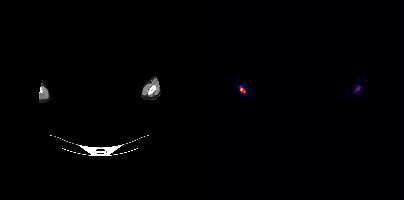
- Two-panel axial: CT | PSMA PET, 68Ga tracer
- acquired on Siemens Biograph mCT Flow 20
- PET matrix 200×200, 4.1 mm in-plane voxel size
- the face region was removed for patient privacy by blanking a rectangle over the head
Findings: Coordinates are pixels of the whole 404×200 image, on the PET (right) panel. PSMA-avid tumor lesion bounding boxes (x0, y0)-(x1, y1): (240, 88)-(245, 92); (355, 88)-(358, 92). Small PSMA-avid focus (2 to 4 PET voxels across) near (center x, center y): (358, 86).